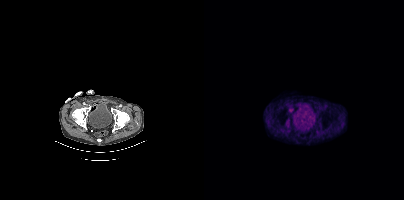
Only PSMA-avid lesion pieces thinner than 2 PET voxels on this slice (not listed).